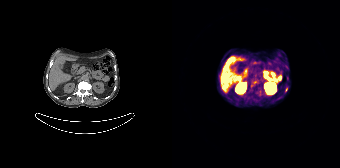
{"modality":"PSMA PET/CT","view":"axial","tracer":"68Ga","image_size":[340,168],"boxes_on":"pet_panel","coord_format":"x0,y0,x1,y1","partial":true,"lesion_bboxes":[],"small_foci_centers":[[286,89]]}